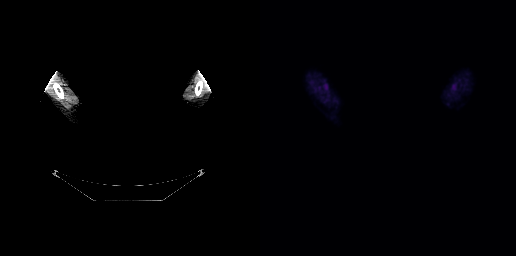
Negative for PSMA-avid disease on this slice.
Any black rectangle over the head is a privacy mask, not anatomy.